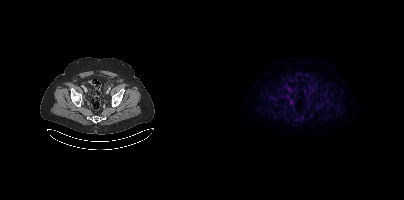
Coordinates are pixels of the whole 404×200 image, on the PET (right) panel. Small PSMA-avid focus (2 to 4 PET voxels across) near (center x, center y): (291, 102).